modality: PSMA PET/CT | tracer: 18F-PSMA | view: axial | PET matrix: 200×200
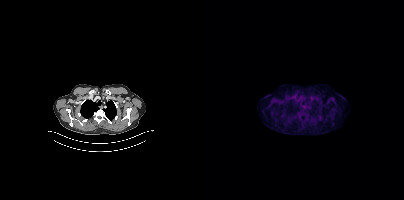
No tumor lesions annotated on this slice.